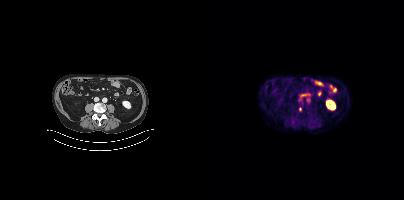
Coordinates are pixels of the whole 404×200 image, on the PET (right) panel. Small PSMA-avid focus (2 to 4 PET voxels across) near (center x, center y): (300, 109).